modality: PSMA PET/CT | tracer: 68Ga | view: axial | PET matrix: 256×256
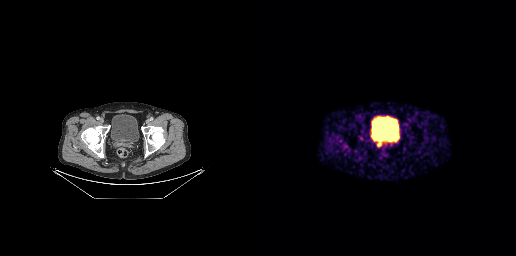
Coordinates are pixels of the whole 516×256 image, on the PET (right) panel. PSMA-avid tumor lesion bounding box (x0, y0)-(x1, y1): (377, 142)-(381, 146).